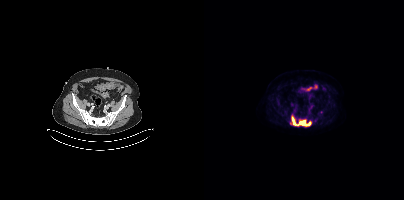
Coordinates are pixels of the whole 404×200 image, on the PET (right) panel. PSMA-avid tumor lesion bounding box (x0,y0,x1,y1): [290,115,311,126].
modality: PSMA PET/CT | tracer: 18F | view: axial